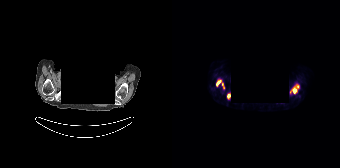
{"modality":"PSMA PET/CT","view":"axial","tracer":"18F","image_size":[340,168],"boxes_on":"pet_panel","coord_format":"x0,y0,x1,y1","redaction":"head region blacked out before release","lesion_bboxes":[[290,84,299,93],[216,79,224,88],[227,93,230,99]]}